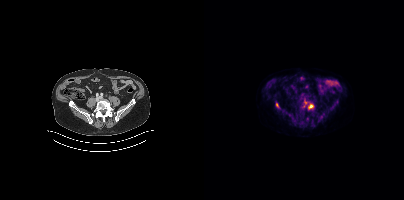
Coordinates are pixels of the whole 404×200 image, on the PET (right) panel. (showing 4 of 5 foci) PSMA-avid tumor lesion bounding boxes (x1, y1, x2, y2): x1=308 y1=104 x2=313 y2=109 | x1=304 y1=100 x2=307 y2=106 | x1=276 y1=103 x2=278 y2=107. Small PSMA-avid focus (2 to 4 PET voxels across) near (center x, center y): (321, 116).